- face de-identified by blanking a block of the head
- Two-panel axial: CT | PSMA PET, 18F tracer
- acquired on Siemens Biograph mCT Flow 20
- slice 413 of 466
- PET matrix 200×200, 4.1 mm in-plane voxel size
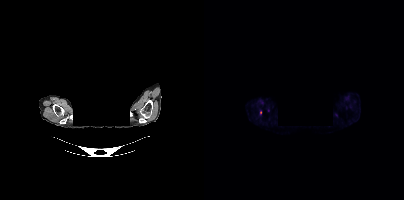
Findings: Coordinates are pixels of the whole 404×200 image, on the PET (right) panel. (showing 1 of 2 foci) PSMA-avid tumor lesion bounding box (x1, y1, x2, y2): x1=260 y1=110 x2=261 y2=114.